Technique: Paired axial CT (left) and PSMA PET (right), 18F tracer. slice 87 of 299.
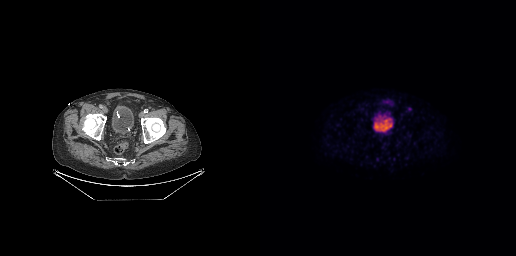
Findings: This slice has no annotated PSMA-avid lesion.